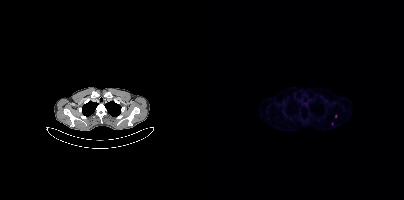
Coordinates are pixels of the whole 404×200 image, on the PET (right) panel. (showing 1 of 2 foci) Small PSMA-avid focus (2 to 4 PET voxels across) near (center x, center y): (335, 115). Two-panel axial: CT | PSMA PET, 68Ga tracer. Acquired on Siemens Biograph mCT Flow 20. Slice 320 of 409.